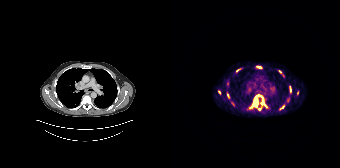
- Left: CT. Right: PSMA PET, same axial level, 68Ga tracer
- acquired on Siemens Biograph 64-4R TruePoint
- PET matrix 168×168, 4.1 mm in-plane voxel size
Findings: Coordinates are pixels of the whole 340×168 image, on the PET (right) panel. (showing 11 of 12 foci) PSMA-avid tumor lesion bounding boxes (x0, y0)-(x1, y1): (249, 94)-(267, 110) / (289, 86)-(291, 93) / (256, 66)-(261, 68) / (280, 105)-(284, 109) / (236, 69)-(240, 71). Small PSMA-avid foci (2 to 4 PET voxels across) near (center x, center y): (219, 92) / (297, 92) / (279, 71) / (283, 75) / (227, 95) / (232, 103).